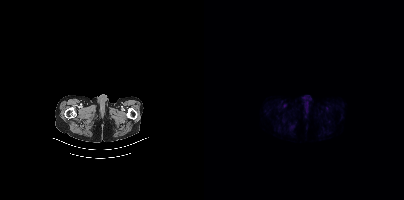
Technique: Paired axial CT (left) and PSMA PET (right), 68Ga tracer. acquired on Siemens Biograph mCT Flow 20. slice position z = -1600 mm.
Findings: No PSMA-avid tumor lesions on this slice.